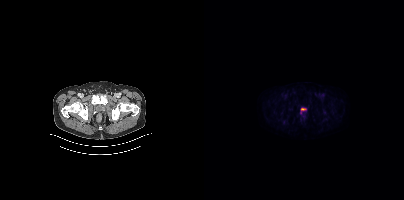
Coordinates are pixels of the whole 404×200 image, on the PET (right) panel. Small PSMA-avid focus (2 to 4 PET voxels across) near (center x, center y): (301, 113).